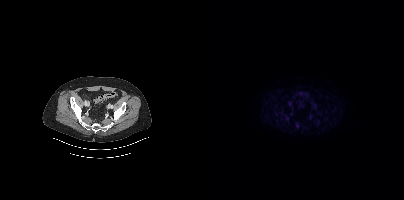
- Left: CT. Right: PSMA PET, same axial level, 18F-PSMA tracer
Findings: Coordinates are pixels of the whole 404×200 image, on the PET (right) panel. Small PSMA-avid focus (2 to 4 PET voxels across) near (center x, center y): (297, 125).